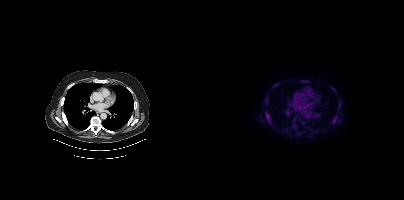
Findings: Coordinates are pixels of the whole 404×200 image, on the PET (right) panel. (showing 9 of 11 foci) PSMA-avid tumor lesion bounding boxes (x0,y0,x1,y1): [265,111,272,124], [265,96,268,104], [273,83,278,87], [333,116,336,122], [302,80,306,83], [292,124,296,128]. Small PSMA-avid foci (2 to 4 PET voxels across) near (center x, center y): (339, 106), (333, 89), (301, 121).
- Left: CT. Right: PSMA PET, same axial level, [18F]PSMA-1007 tracer